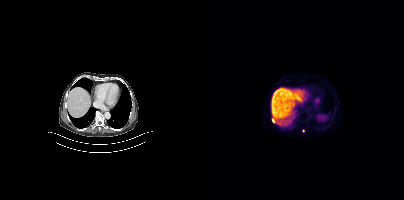
Paired axial CT (left) and PSMA PET (right), 18F tracer. Slice position z = -1224 mm. PET matrix 200×200, 4.1 mm in-plane voxel size. Coordinates are pixels of the whole 404×200 image, on the PET (right) panel. PSMA-avid tumor lesion bounding box (x0, y0)-(x1, y1): (272, 119)-(276, 123). Small PSMA-avid focus (2 to 4 PET voxels across) near (center x, center y): (303, 130).